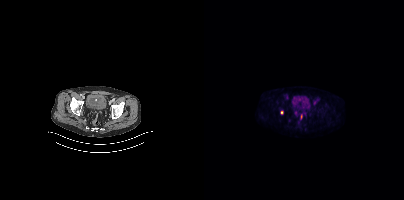
Findings: Coordinates are pixels of the whole 404×200 image, on the PET (right) panel. Small PSMA-avid focus (2 to 4 PET voxels across) near (center x, center y): (281, 112).
- Paired axial CT (left) and PSMA PET (right), 18F-PSMA tracer
- acquired on Siemens Biograph mCT Flow 20